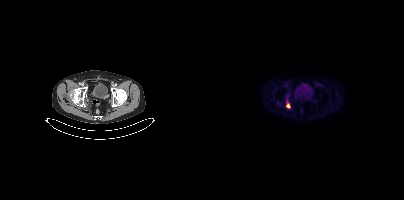
Coordinates are pixels of the whole 404×200 image, on the PET (right) panel. PSMA-avid tumor lesion bounding box (x0, y0)-(x1, y1): (286, 103)-(289, 107).
modality: PSMA PET/CT | tracer: 18F-PSMA | view: axial